- Left: CT. Right: PSMA PET, same axial level, 18F-PSMA tracer
- acquired on Siemens Biograph mCT Flow 20
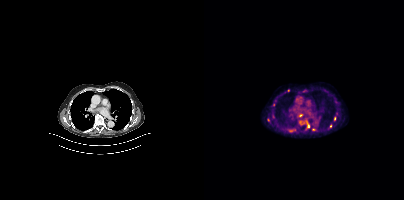
Findings: Coordinates are pixels of the whole 404×200 image, on the PET (right) panel. (showing 8 of 10 foci) PSMA-avid tumor lesion bounding box (x1, y1, x2, y2): x1=307 y1=122 x2=309 y2=127. Small PSMA-avid foci (2 to 4 PET voxels across) near (center x, center y): (290, 130) | (268, 120) | (288, 90) | (300, 115) | (334, 118) | (313, 129) | (330, 125).